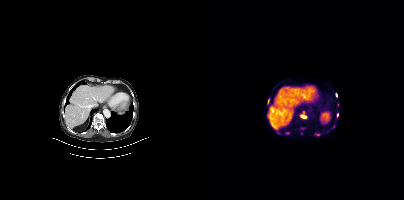
Findings: Coordinates are pixels of the whole 404×200 image, on the PET (right) panel. (showing 10 of 11 foci) PSMA-avid tumor lesion bounding boxes (x1, y1, x2, y2): x1=300 y1=114 x2=306 y2=118 | x1=305 y1=84 x2=310 y2=87 | x1=300 y1=127 x2=305 y2=130 | x1=315 y1=134 x2=319 y2=135 | x1=268 y1=99 x2=269 y2=103. Small PSMA-avid foci (2 to 4 PET voxels across) near (center x, center y): (287, 132) | (337, 104) | (337, 114) | (336, 95) | (303, 111).
- Left: CT. Right: PSMA PET, same axial level, 68Ga-PSMA tracer
- slice 219 of 409
- PET matrix 200×200, 4.1 mm in-plane voxel size